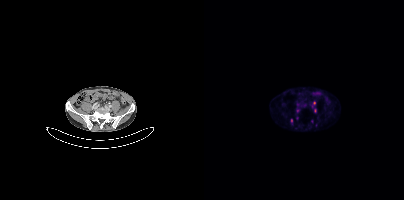
Technique: Two-panel axial: CT | PSMA PET, [68Ga]Ga-PSMA-11 tracer. slice position z = -1564 mm.
Findings: Coordinates are pixels of the whole 404×200 image, on the PET (right) panel. (showing 4 of 6 foci) Small PSMA-avid foci (2 to 4 PET voxels across) near (center x, center y): (291, 120), (312, 121), (314, 103), (297, 110).